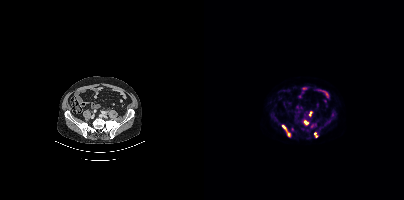
Coordinates are pixels of the whole 404×200 image, on the PET (right) panel. PSMA-avid tumor lesion bounding boxes (x1, y1, x2, y2): x1=282 y1=125 x2=290 y2=136; x1=304 y1=120 x2=308 y2=124; x1=314 y1=132 x2=317 y2=137; x1=309 y1=111 x2=312 y2=116. Small PSMA-avid focus (2 to 4 PET voxels across) near (center x, center y): (292, 129).